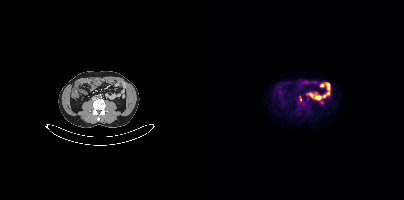
Coordinates are pixels of the whole 404×200 image, on the PET (right) panel. (showing 1 of 2 foci) PSMA-avid tumor lesion bounding box (x0, y0)-(x1, y1): (300, 96)-(301, 100). Two-panel axial: CT | PSMA PET, 18F tracer. Acquired on Siemens Biograph mCT Flow 20.